modality: PSMA PET/CT | tracer: 18F | view: axial
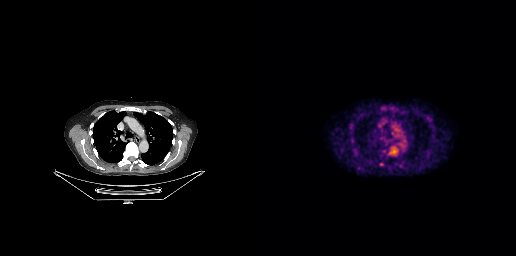
This slice has no annotated PSMA-avid lesion.